Technique: Left: CT. Right: PSMA PET, same axial level, 68Ga tracer. PET matrix 256×256, 2.7 mm in-plane voxel size.
Note: The face region was removed for patient privacy by blanking a rectangle over the head.
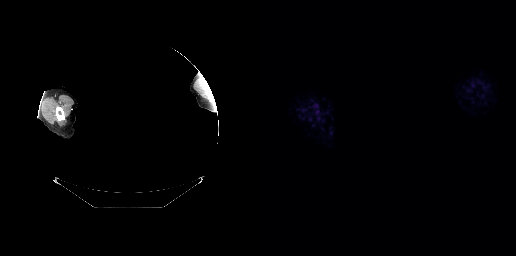
Findings: Negative for PSMA-avid disease on this slice.